Technique: Left: CT. Right: PSMA PET, same axial level, [18F]PSMA-1007 tracer. acquired on Siemens Biograph mCT Flow 20.
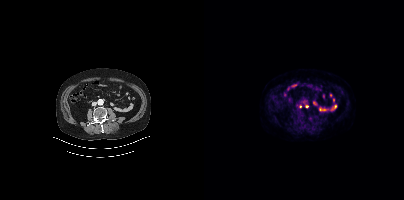
Findings: Coordinates are pixels of the whole 404×200 image, on the PET (right) panel. Small PSMA-avid foci (2 to 4 PET voxels across) near (center x, center y): (300, 106) / (306, 106).